Technique: Left: CT. Right: PSMA PET, same axial level, 68Ga tracer. acquired on Siemens Biograph 64-4R TruePoint. slice 165 of 195. PET matrix 168×168, 4.1 mm in-plane voxel size.
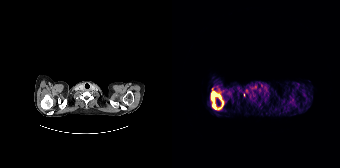
Findings: Coordinates are pixels of the whole 340×168 image, on the PET (right) panel. (showing 1 of 3 foci) PSMA-avid tumor lesion bounding box (x0, y0)-(x1, y1): (211, 88)-(224, 109).